Left: CT. Right: PSMA PET, same axial level, [68Ga]Ga-PSMA-11 tracer. Acquired on Siemens Biograph 64-4R TruePoint. PET matrix 168×168, 4.1 mm in-plane voxel size. Head region blanked for anonymization (face removed).
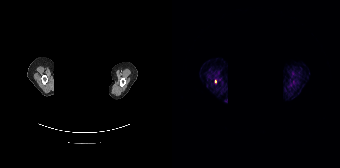
Coordinates are pixels of the whole 340×168 image, on the PET (right) panel. Small PSMA-avid focus (2 to 4 PET voxels across) near (center x, center y): (215, 81).